modality: PSMA PET/CT | tracer: 18F | view: axial | PET matrix: 200×200
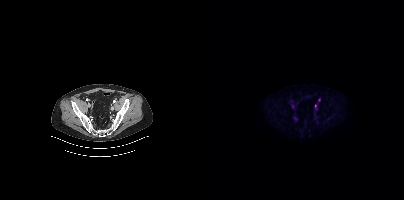
Coordinates are pixels of the whole 404×200 image, on the PET (right) panel. (showing 1 of 2 foci) Small PSMA-avid focus (2 to 4 PET voxels across) near (center x, center y): (315, 105).